Paired axial CT (left) and PSMA PET (right), 68Ga-PSMA tracer. PET matrix 256×256, 2.7 mm in-plane voxel size.
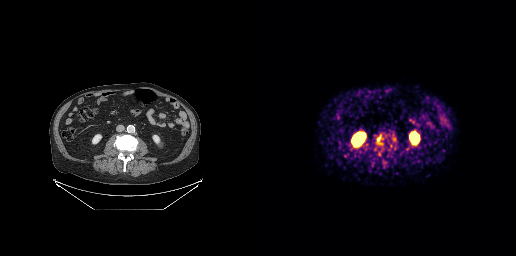
Coordinates are pixels of the whole 516×256 image, on the PET (right) panel. PSMA-avid tumor lesion bounding boxes (partial; 2 more foci not listed):
| # | x0 | y0 | x1 | y1 |
|---|---|---|---|---|
| 1 | 377 | 135 | 382 | 144 |